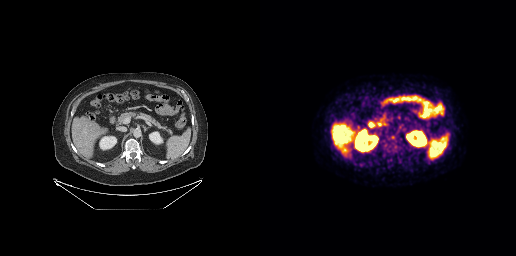
Coordinates are pixels of the whole 516×256 image, on the PET (right) panel. Small PSMA-avid focus (2 to 4 PET voxels across) near (center x, center y): (392, 137).